modality: PSMA PET/CT | tracer: 18F | view: axial | PET matrix: 200×200 | de-identification: face masked with black rectangle
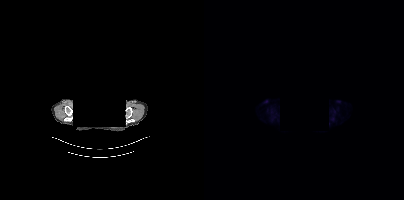
No PSMA-avid tumor lesions on this slice.